Technique: Two-panel axial: CT | PSMA PET, 18F-PSMA tracer. acquired on GE Discovery 690. slice position z = -239 mm.
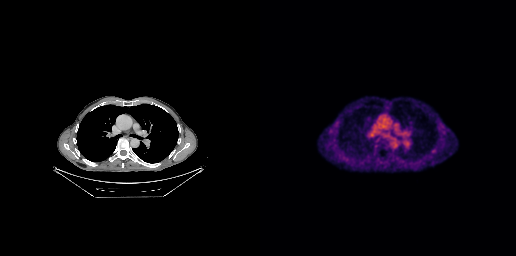
Findings: Coordinates are pixels of the whole 516×256 image, on the PET (right) panel. PSMA-avid tumor lesion bounding box (x0,y0,x1,y1): [431,148,435,152].